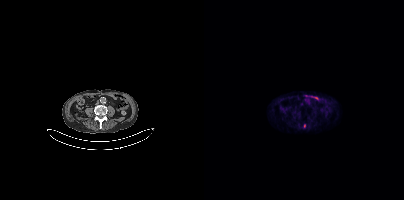
{"image_size":[404,200],"boxes_on":"pet_panel","coord_format":"x0,y0,x1,y1","lesion_bboxes":[],"small_foci_centers":[[304,125]],"modality":"PSMA PET/CT","view":"axial","tracer":"18F-PSMA"}